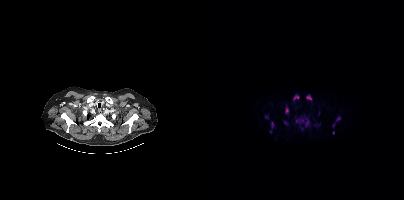
- Left: CT. Right: PSMA PET, same axial level, [18F]PSMA-1007 tracer
- acquired on Siemens Biograph mCT Flow 20
- PET matrix 200×200, 4.1 mm in-plane voxel size
Findings: Coordinates are pixels of the whole 404×200 image, on the PET (right) panel. (showing 12 of 14 foci) PSMA-avid tumor lesion bounding boxes (x0, y0)-(x1, y1): (296, 118)-(304, 123) / (293, 94)-(299, 100) / (306, 94)-(311, 100) / (285, 106)-(288, 113) / (305, 118)-(309, 126) / (271, 121)-(274, 128) / (336, 116)-(340, 121) / (265, 115)-(268, 119) / (333, 123)-(334, 127). Small PSMA-avid foci (2 to 4 PET voxels across) near (center x, center y): (285, 122) / (333, 132) / (270, 131).